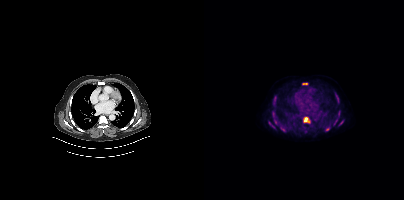
Coordinates are pixels of the whole 404×200 image, on the PET (right) panel. PSMA-avid tumor lesion bounding boxes (partial; 1 more focus not listed):
| # | x0 | y0 | x1 | y1 |
|---|---|---|---|---|
| 1 | 303 | 117 | 309 | 123 |
| 2 | 282 | 127 | 285 | 131 |
| 3 | 273 | 96 | 276 | 104 |
| 4 | 326 | 126 | 329 | 130 |
| 5 | 339 | 120 | 343 | 125 |
| 6 | 302 | 83 | 307 | 84 |
| 7 | 334 | 119 | 337 | 124 |
Small PSMA-avid foci (2 to 4 PET voxels across) near (center x, center y): (338, 101); (274, 117); (273, 126); (269, 123); (338, 115).
Two-panel axial: CT | PSMA PET, 18F-PSMA tracer. Slice position z = -1090 mm.